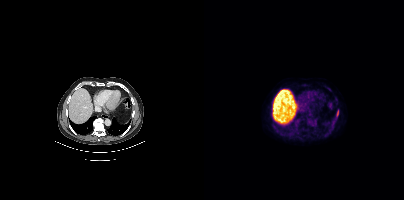
modality: PSMA PET/CT | tracer: 18F | view: axial | PET matrix: 200×200
Coordinates are pixels of the whole 404×200 image, on the PET (right) panel. PSMA-avid tumor lesion bounding box (x0, y0)-(x1, y1): (337, 111)-(338, 115).